- Two-panel axial: CT | PSMA PET, 18F-PSMA tracer
- acquired on Siemens Biograph mCT Flow 20
- PET matrix 200×200, 4.1 mm in-plane voxel size
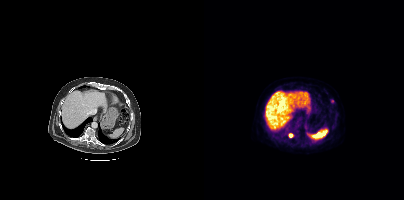
Findings: Coordinates are pixels of the whole 404×200 image, on the PET (right) panel. Small PSMA-avid foci (2 to 4 PET voxels across) near (center x, center y): (290, 135) | (332, 101).